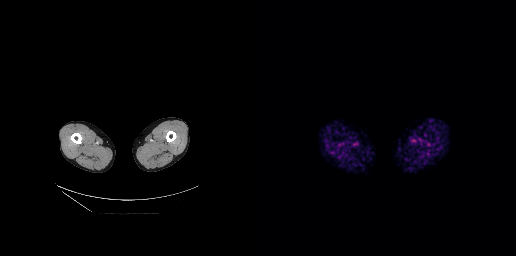
{"modality":"PSMA PET/CT","view":"axial","tracer":"[18F]PSMA-1007","image_size":[516,256],"boxes_on":"pet_panel","coord_format":"x0,y0,x1,y1","psma_avid_lesions":false}